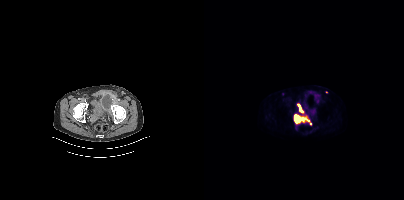
Coordinates are pixels of the whole 404×200 image, on the PET (right) panel. (showing 2 of 4 foci) PSMA-avid tumor lesion bounding boxes (x0,y0,x1,y1): [294,114,308,123], [297,103,303,112].